Two-panel axial: CT | PSMA PET, 68Ga tracer. Acquired on Siemens Biograph mCT Flow 20. Slice position z = 169 mm. PET matrix 200×200, 4.1 mm in-plane voxel size.
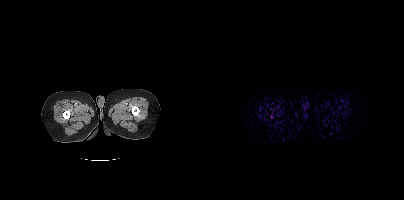
Negative for PSMA-avid disease on this slice.